modality: PSMA PET/CT | tracer: 18F-PSMA | view: axial | PET matrix: 200×200
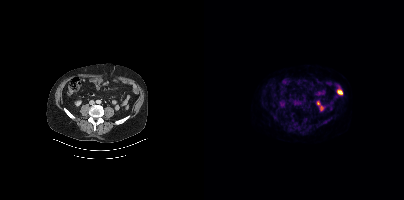
No PSMA-avid tumor lesions on this slice.